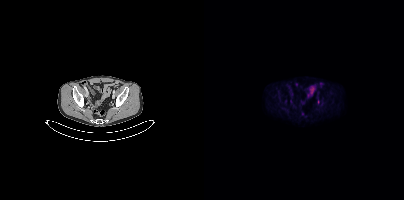
Left: CT. Right: PSMA PET, same axial level, [18F]PSMA-1007 tracer. Acquired on Siemens Biograph mCT Flow 20. Coordinates are pixels of the whole 404×200 image, on the PET (right) panel. (showing 1 of 2 foci) Small PSMA-avid focus (2 to 4 PET voxels across) near (center x, center y): (290, 100).